Technique: Two-panel axial: CT | PSMA PET, [18F]PSMA-1007 tracer. PET matrix 200×200, 4.1 mm in-plane voxel size.
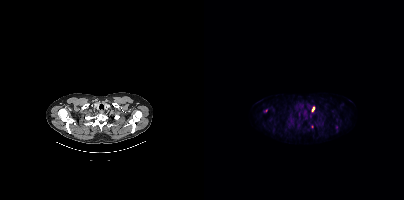
Findings: Coordinates are pixels of the whole 404×200 image, on the PET (right) panel. PSMA-avid tumor lesion bounding box (x1, y1, x2, y2): x1=312 y1=106 x2=314 y2=111. Small PSMA-avid foci (2 to 4 PET voxels across) near (center x, center y): (312, 126) / (266, 110).